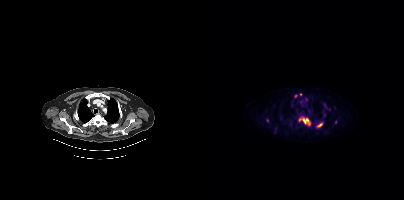
Coordinates are pixels of the whole 404×200 image, on the PET (right) panel. (showing 10 of 12 foci) PSMA-avid tumor lesion bounding boxes (x1, y1, x2, y2): x1=299 y1=118 x2=310 y2=125; x1=316 y1=123 x2=322 y2=127; x1=323 y1=103 x2=327 y2=108. Small PSMA-avid foci (2 to 4 PET voxels across) near (center x, center y): (306, 98); (295, 96); (267, 120); (300, 94); (334, 107); (329, 109); (335, 121).